Technique: Left: CT. Right: PSMA PET, same axial level, [18F]PSMA-1007 tracer. acquired on Siemens Biograph mCT Flow 20. slice 324 of 462.
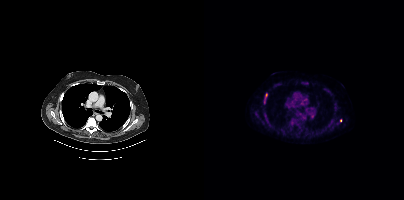
Findings: Coordinates are pixels of the whole 404×200 image, on the PET (right) panel. (showing 5 of 7 foci) PSMA-avid tumor lesion bounding boxes (x0, y0)-(x1, y1): (264, 114)-(270, 124) / (291, 120)-(295, 125) / (265, 93)-(267, 98). Small PSMA-avid foci (2 to 4 PET voxels across) near (center x, center y): (263, 122) / (340, 120).